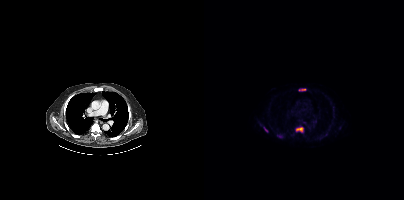
Coordinates are pixels of the whole 404×200 image, on the PET (right) panel. (showing 3 of 4 foci) PSMA-avid tumor lesion bounding boxes (x0,y0,x1,y1): [296,127,303,132], [263,127,268,132], [299,89,305,90].